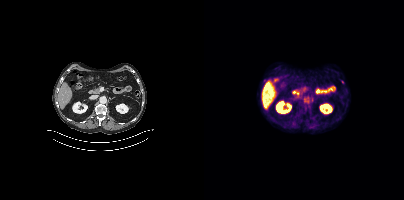
Only PSMA-avid lesion pieces thinner than 2 PET voxels on this slice (not listed). Two-panel axial: CT | PSMA PET, 18F tracer. Slice 204 of 429.